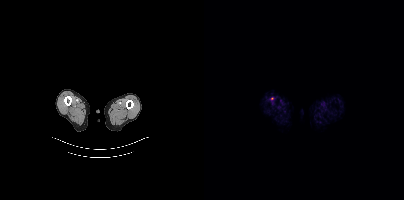
modality: PSMA PET/CT | tracer: 18F | view: axial | PET matrix: 200×200
Coordinates are pixels of the whole 404×200 image, on the PET (right) panel. Small PSMA-avid focus (2 to 4 PET voxels across) near (center x, center y): (271, 98).